Paired axial CT (left) and PSMA PET (right), 18F-PSMA tracer. Acquired on Siemens Biograph mCT Flow 20. Slice position z = -794 mm.
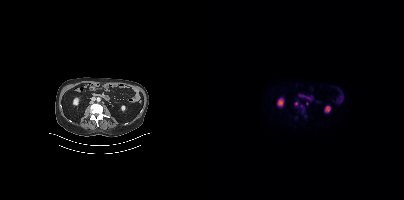
Coordinates are pixels of the whole 404×200 image, on the PET (right) panel. PSMA-avid tumor lesion bounding boxes:
| # | x0 | y0 | x1 | y1 |
|---|---|---|---|---|
| 1 | 298 | 106 | 307 | 117 |
Small PSMA-avid focus (2 to 4 PET voxels across) near (center x, center y): (296, 103).